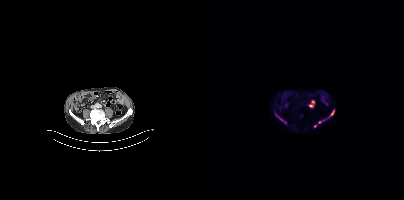
Left: CT. Right: PSMA PET, same axial level, 18F-PSMA tracer. Slice 134 of 375. Coordinates are pixels of the whole 404×200 image, on the PET (right) panel. (showing 2 of 3 foci) PSMA-avid tumor lesion bounding boxes (x0, y0)-(x1, y1): (313, 109)-(334, 127) / (275, 113)-(283, 120).